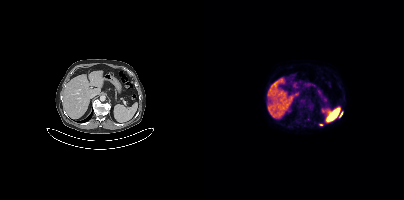
Paired axial CT (left) and PSMA PET (right), 18F tracer. Slice 219 of 419. PET matrix 200×200, 4.1 mm in-plane voxel size. Coordinates are pixels of the whole 404×200 image, on the PET (right) panel. PSMA-avid tumor lesion bounding box (x0,y0,x1,y1): [340,112,342,116]. Small PSMA-avid focus (2 to 4 PET voxels across) near (center x, center y): (321, 124).